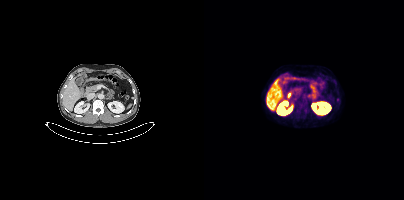
{"modality":"PSMA PET/CT","view":"axial","tracer":"18F-PSMA","image_size":[404,200],"boxes_on":"pet_panel","coord_format":"x0,y0,x1,y1","lesion_bboxes":[],"small_foci_centers":[[337,99]]}